modality: PSMA PET/CT | tracer: 68Ga-PSMA | view: axial | PET matrix: 256×256
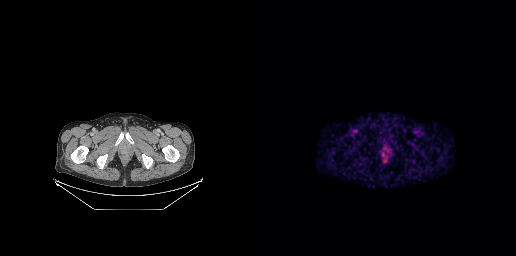
Coordinates are pixels of the whole 516×256 image, on the PET (right) panel. Small PSMA-avid focus (2 to 4 PET voxels across) near (center x, center y): (385, 148).